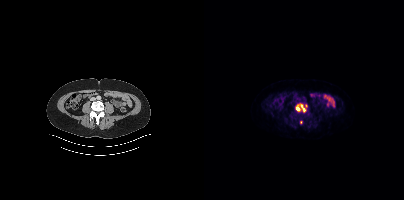
Coordinates are pixels of the whole 404×200 image, on the PET (right) panel. (showing 2 of 4 foci) PSMA-avid tumor lesion bounding boxes (x0,y0,x1,y1): [296,106,299,110], [301,105,305,111].